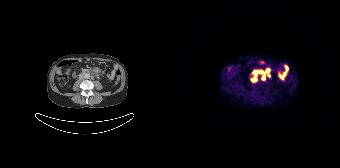
Two-panel axial: CT | PSMA PET, 68Ga tracer. Acquired on Siemens Biograph 64-4R TruePoint. PET matrix 168×168, 4.1 mm in-plane voxel size. Coordinates are pixels of the whole 340×168 image, on the PET (right) panel. PSMA-avid tumor lesion bounding box (x0,y0,x1,y1): [252,72,256,81]. Small PSMA-avid foci (2 to 4 PET voxels across) near (center x, center y): (269, 75) (267, 70) (263, 77).